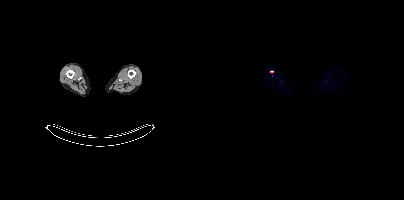
Coordinates are pixels of the whole 404×200 image, on the PET (right) panel. Small PSMA-avid focus (2 to 4 PET voxels across) near (center x, center y): (271, 71).